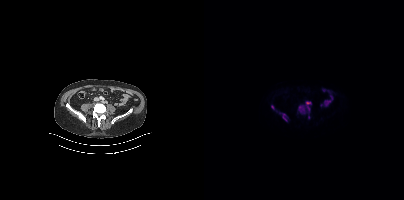
- Two-panel axial: CT | PSMA PET, 18F-PSMA tracer
- PET matrix 200×200, 4.1 mm in-plane voxel size
Findings: Coordinates are pixels of the whole 404×200 image, on the PET (right) panel. PSMA-avid tumor lesion bounding boxes (x0,y0,x1,y1): [298,101,311,113]; [282,113,287,121]; [271,105,274,109]. Small PSMA-avid focus (2 to 4 PET voxels across) near (center x, center y): (308, 117).